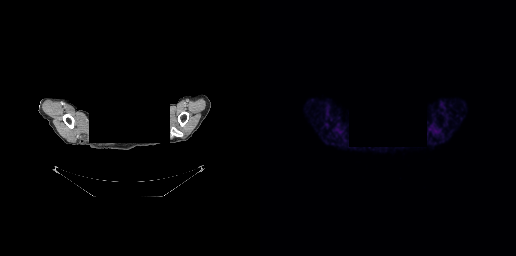
This slice has no annotated PSMA-avid lesion. Head region blanked for anonymization (face removed). Paired axial CT (left) and PSMA PET (right), 68Ga-PSMA tracer. Acquired on GE Discovery 690.